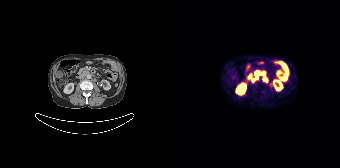
{"image_size":[340,168],"boxes_on":"pet_panel","coord_format":"x0,y0,x1,y1","lesion_bboxes":[[255,71,260,78],[263,77,267,82]],"small_foci_centers":[[253,80]],"modality":"PSMA PET/CT","view":"axial","tracer":"68Ga-PSMA"}